modality: PSMA PET/CT | tracer: 18F | view: axial
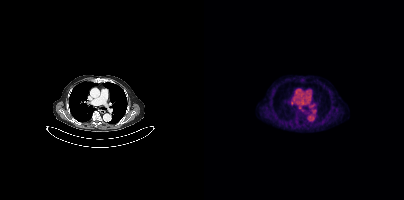
Coordinates are pixels of the whole 404×200 image, on the PET (right) panel. Small PSMA-avid foci (2 to 4 PET voxels across) near (center x, center y): (299, 108) (292, 103).